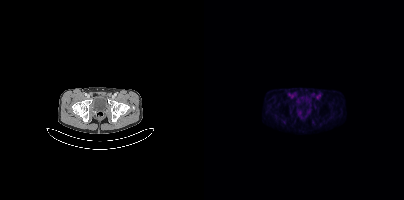
No tumor lesions annotated on this slice.